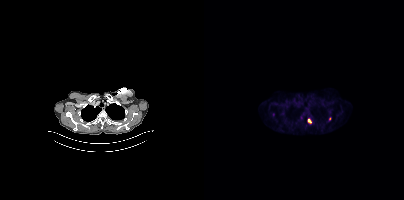
{"modality":"PSMA PET/CT","view":"axial","tracer":"[18F]PSMA-1007","image_size":[404,200],"boxes_on":"pet_panel","coord_format":"x0,y0,x1,y1","lesion_bboxes":[[308,119,311,123],[300,115,303,119]],"small_foci_centers":[[273,114],[329,118]]}